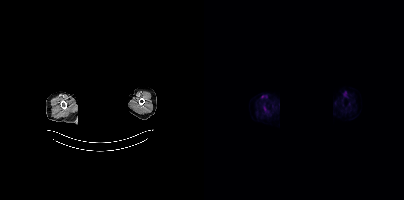
{"modality":"PSMA PET/CT","view":"axial","tracer":"18F-PSMA","image_size":[404,200],"boxes_on":"pet_panel","coord_format":"x0,y0,x1,y1","psma_avid_lesions":false,"deidentification":"face masked with black rectangle"}